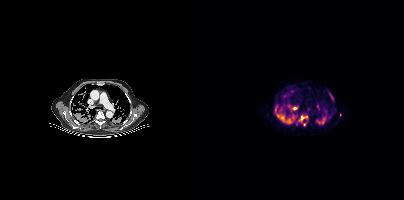
- Left: CT. Right: PSMA PET, same axial level, 18F-PSMA tracer
- PET matrix 200×200, 4.1 mm in-plane voxel size
Findings: Coordinates are pixels of the whole 404×200 image, on the PET (right) panel. PSMA-avid tumor lesion bounding boxes (x0, y0)-(x1, y1): (275, 106)-(285, 121); (287, 104)-(297, 110); (287, 114)-(295, 123); (299, 115)-(307, 120); (318, 118)-(325, 123); (329, 93)-(333, 100); (317, 104)-(319, 108). Small PSMA-avid foci (2 to 4 PET voxels across) near (center x, center y): (340, 115); (280, 109); (304, 124).